modality: PSMA PET/CT | tracer: [68Ga]Ga-PSMA-11 | view: axial
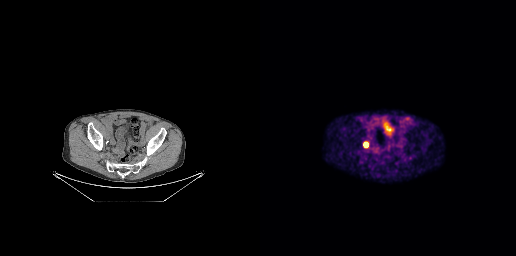
Coordinates are pixels of the whole 516×256 image, on the PET (right) panel. Small PSMA-avid focus (2 to 4 PET voxels across) near (center x, center y): (365, 144).